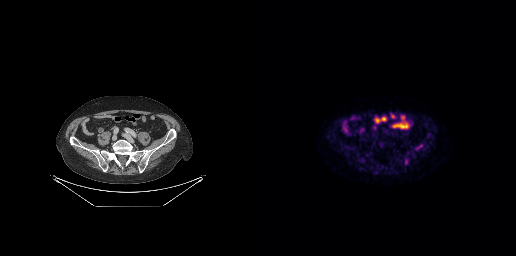
Coordinates are pixels of the whole 516×256 image, on the PET (right) panel. (showing 1 of 2 foci) Small PSMA-avid focus (2 to 4 PET voxels across) near (center x, center y): (420, 145).